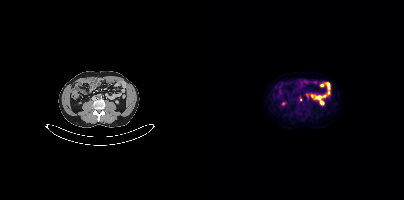
Technique: Left: CT. Right: PSMA PET, same axial level, 18F tracer. acquired on Siemens Biograph mCT Flow 20. slice 155 of 393. PET matrix 200×200, 4.1 mm in-plane voxel size.
Findings: Coordinates are pixels of the whole 404×200 image, on the PET (right) panel. Small PSMA-avid foci (2 to 4 PET voxels across) near (center x, center y): (307, 97) | (300, 99).